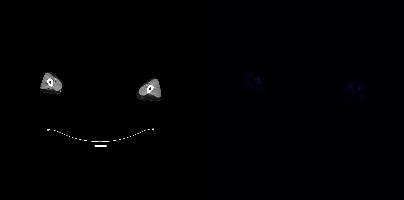
Findings: This slice has no annotated PSMA-avid lesion.
- an anonymization step blacked out a rectangle over the head in this scan
- Paired axial CT (left) and PSMA PET (right), [18F]PSMA-1007 tracer
- acquired on Siemens Biograph mCT Flow 20
- slice 428 of 431